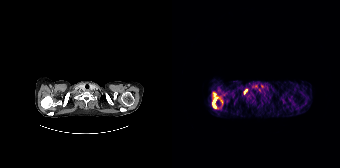
Coordinates are pixels of the whole 340×168 image, on the PET (right) panel. PSMA-avid tumor lesion bounding boxes (x0,y0,x1,y1): [212,92,223,108] [243,89,247,94].